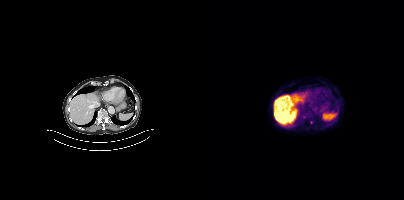
Findings: Only PSMA-avid lesion pieces thinner than 2 PET voxels on this slice (not listed).
Technique: Two-panel axial: CT | PSMA PET, [18F]PSMA-1007 tracer. PET matrix 200×200, 4.1 mm in-plane voxel size.